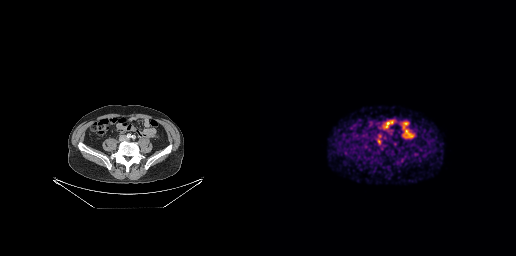
Left: CT. Right: PSMA PET, same axial level, 68Ga tracer.
Coordinates are pixels of the whole 516×256 image, on the PET (right) panel. PSMA-avid tumor lesion bounding boxes:
| # | x0 | y0 | x1 | y1 |
|---|---|---|---|---|
| 1 | 378 | 139 | 380 | 143 |
Small PSMA-avid focus (2 to 4 PET voxels across) near (center x, center y): (379, 136).